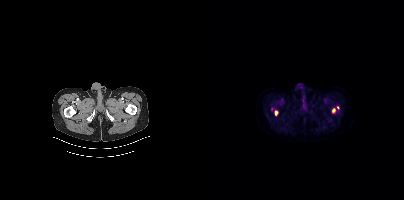
Coordinates are pixels of the whole 404×200 image, on the PET (right) panel. PSMA-avid tumor lesion bounding boxes (x1, y1, x2, y2): x1=332 y1=108 x2=335 y2=113 | x1=275 y1=110 x2=278 y2=115. Small PSMA-avid foci (2 to 4 PET voxels across) near (center x, center y): (337, 107) | (271, 108).